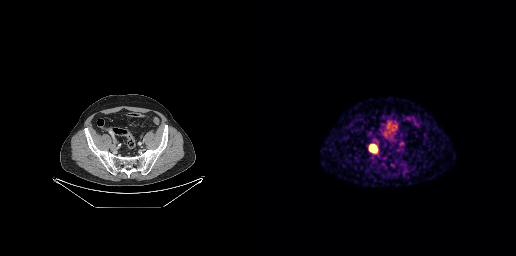
Left: CT. Right: PSMA PET, same axial level, 68Ga-PSMA tracer. Acquired on GE Discovery 690. PET matrix 256×256, 2.7 mm in-plane voxel size.
Coordinates are pixels of the whole 516×256 image, on the PET (right) panel. PSMA-avid tumor lesion bounding boxes:
| # | x0 | y0 | x1 | y1 |
|---|---|---|---|---|
| 1 | 369 | 144 | 377 | 153 |